- Paired axial CT (left) and PSMA PET (right), 18F tracer
- acquired on Siemens Biograph mCT Flow 20
- PET matrix 200×200, 4.1 mm in-plane voxel size
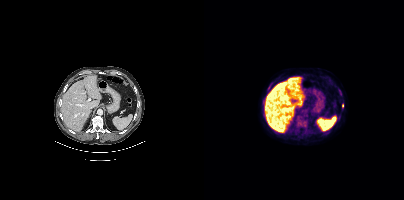
Findings: Coordinates are pixels of the whole 404×200 image, on the PET (right) panel. (showing 1 of 2 foci) Small PSMA-avid focus (2 to 4 PET voxels across) near (center x, center y): (342, 105).